Left: CT. Right: PSMA PET, same axial level, 18F tracer.
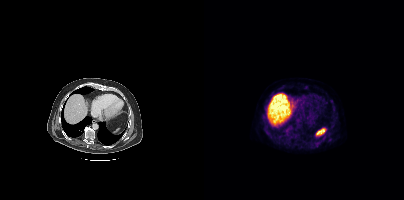
No tumor lesions annotated on this slice.